- Two-panel axial: CT | PSMA PET, 68Ga-PSMA tracer
- acquired on Siemens Biograph mCT Flow 20
- slice position z = -1556 mm
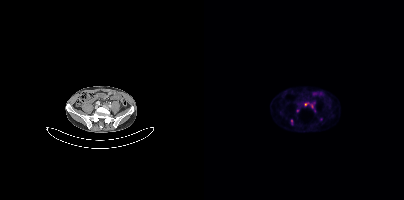
Findings: Coordinates are pixels of the whole 404×200 image, on the PET (right) panel. PSMA-avid tumor lesion bounding box (x0,y0,x1,y1): [304,103,308,105]. Small PSMA-avid foci (2 to 4 PET voxels across) near (center x, center y): (291, 121); (311, 106); (297, 110).